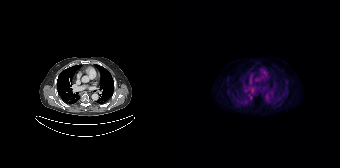
This slice has no annotated PSMA-avid lesion. Two-panel axial: CT | PSMA PET, [18F]PSMA-1007 tracer. Acquired on Siemens Biograph 64-4R TruePoint. Slice 118 of 165. PET matrix 168×168, 4.1 mm in-plane voxel size.